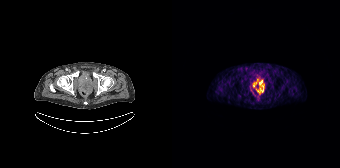
Findings: Coordinates are pixels of the whole 340×168 image, on the PET (right) panel. (showing 2 of 3 foci) PSMA-avid tumor lesion bounding boxes (x0, y0)-(x1, y1): (256, 80)-(264, 92); (253, 82)-(256, 86).
- Two-panel axial: CT | PSMA PET, 68Ga tracer
- slice position z = -798 mm
- PET matrix 168×168, 4.1 mm in-plane voxel size